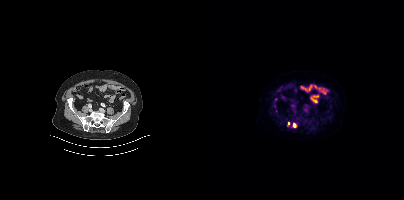
Two-panel axial: CT | PSMA PET, 18F tracer. PET matrix 200×200, 4.1 mm in-plane voxel size.
Coordinates are pixels of the whole 404×200 image, on the PET (right) panel. PSMA-avid tumor lesion bounding boxes:
| # | x0 | y0 | x1 | y1 |
|---|---|---|---|---|
| 1 | 293 | 123 | 296 | 127 |
Small PSMA-avid focus (2 to 4 PET voxels across) near (center x, center y): (288, 123).